Paired axial CT (left) and PSMA PET (right), [18F]PSMA-1007 tracer. Acquired on GE Discovery 690.
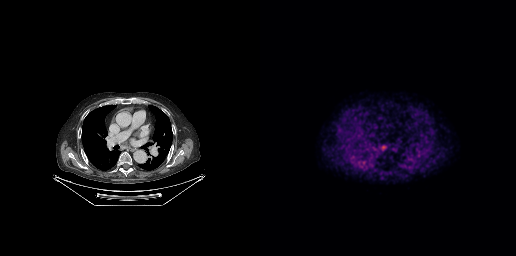
Coordinates are pixels of the whole 516×256 image, on the PET (right) panel. Small PSMA-avid focus (2 to 4 PET voxels across) near (center x, center y): (383, 146).